modality: PSMA PET/CT | tracer: 18F | view: axial
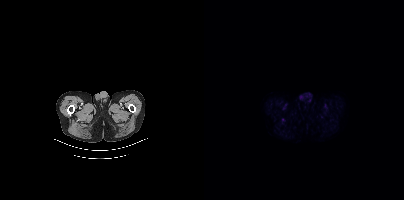
No PSMA-avid tumor lesions on this slice.